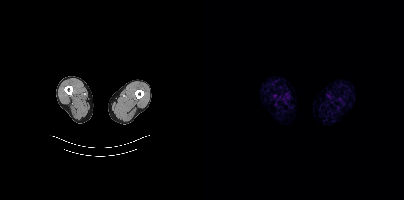
This slice has no annotated PSMA-avid lesion.
modality: PSMA PET/CT | tracer: 18F | view: axial